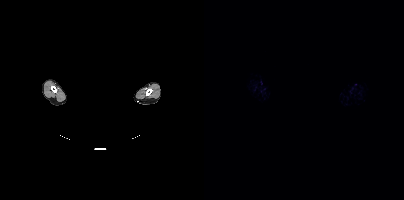
Two-panel axial: CT | PSMA PET, [18F]PSMA-1007 tracer. Slice position z = -716 mm. PET matrix 200×200, 4.1 mm in-plane voxel size. Head region blanked for anonymization (face removed). No tumor lesions annotated on this slice.